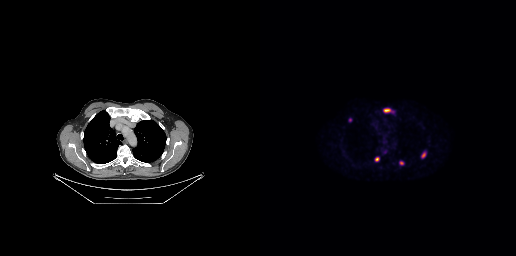
Coordinates are pixels of the whole 516×256 image, on the PET (right) panel. PSMA-avid tumor lesion bounding boxes (x0, y0)-(x1, y1): (383, 108)-(392, 112) / (421, 152)-(426, 158) / (375, 157)-(379, 161). Small PSMA-avid foci (2 to 4 PET voxels across) near (center x, center y): (401, 162) / (350, 119).